- Two-panel axial: CT | PSMA PET, 18F tracer
- acquired on Siemens Biograph mCT Flow 20
- slice position z = 384 mm
- PET matrix 200×200, 4.1 mm in-plane voxel size
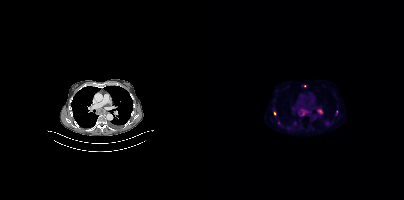
Findings: Coordinates are pixels of the whole 404×200 image, on the PET (right) panel. (showing 6 of 7 foci) PSMA-avid tumor lesion bounding boxes (x0, y0)-(x1, y1): (299, 108)-(308, 116) | (317, 109)-(322, 113) | (278, 121)-(280, 125). Small PSMA-avid foci (2 to 4 PET voxels across) near (center x, center y): (274, 113) | (327, 123) | (304, 85).